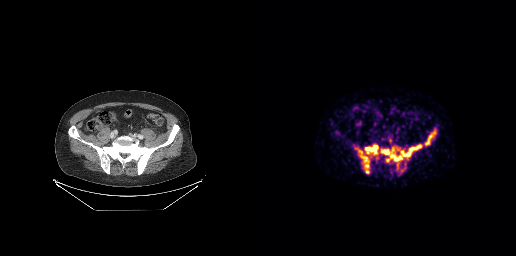
Coordinates are pixels of the whole 516×256 image, on the PET (right) panel. (showing 6 of 7 foci) PSMA-avid tumor lesion bounding boxes (x0,y0,x1,y1): [381,146,417,161], [365,145,378,154], [426,130,435,142], [359,150,368,162]. Small PSMA-avid foci (2 to 4 PET voxels across) near (center x, center y): (366, 165), (367, 171).